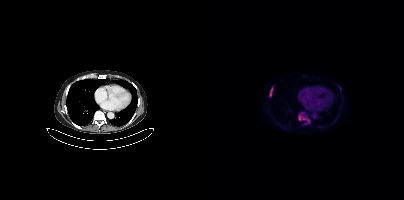
Coordinates are pixels of the whole 404×200 image, on the PET (right) panel. (showing 5 of 6 foci) PSMA-avid tumor lesion bounding boxes (x1, y1, x2, y2): x1=270 y1=91 x2=272 y2=96 / x1=299 y1=115 x2=301 y2=120. Small PSMA-avid foci (2 to 4 PET voxels across) near (center x, center y): (304, 118) / (271, 88) / (308, 120).